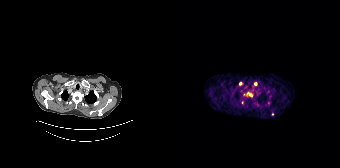
Coordinates are pixels of the whole 340×168 image, on the PET (right) panel. (showing 5 of 6 foci) PSMA-avid tumor lesion bounding box (x1, y1, x2, y2): x1=247 y1=92 x2=252 y2=96. Small PSMA-avid foci (2 to 4 PET voxels across) near (center x, center y): (255, 83); (272, 114); (240, 83); (242, 102).